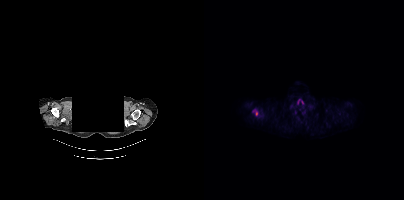
Coordinates are pixels of the whole 404×200 image, on the PET (right) panel. PSMA-avid tumor lesion bounding boxes:
| # | x0 | y0 | x1 | y1 |
|---|---|---|---|---|
| 1 | 253 | 110 | 257 | 115 |
Left: CT. Right: PSMA PET, same axial level, 18F tracer. Head region blanked for anonymization (face removed).